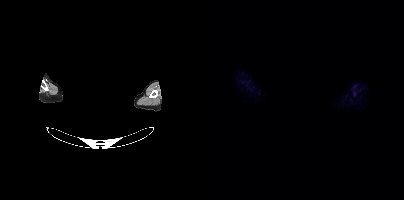
Technique: Left: CT. Right: PSMA PET, same axial level, 18F-PSMA tracer.
Note: Privacy masking over the head, with the pixels inside a rectangle set to black.
Findings: No PSMA-avid tumor lesions on this slice.